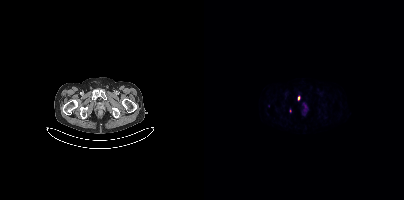
Coordinates are pixels of the whole 404×200 image, on the PET (right) panel. (showing 1 of 2 foci) PSMA-avid tumor lesion bounding box (x1, y1, x2, y2): x1=298 y1=96 x2=299 y2=100.